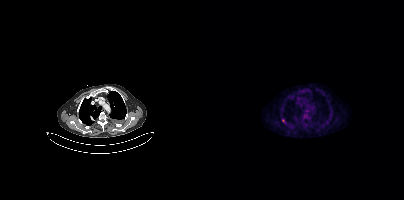
{"modality":"PSMA PET/CT","view":"axial","tracer":"18F","image_size":[404,200],"boxes_on":"pet_panel","coord_format":"x0,y0,x1,y1","lesion_bboxes":[],"small_foci_centers":[[283,120]]}